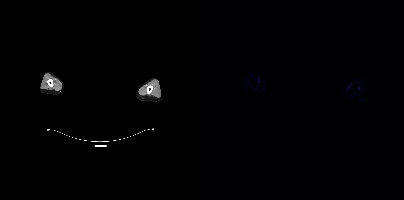
{"modality":"PSMA PET/CT","view":"axial","tracer":"18F","image_size":[404,200],"boxes_on":"pet_panel","coord_format":"x0,y0,x1,y1","psma_avid_lesions":false,"deidentification":"facial region redacted"}